Paired axial CT (left) and PSMA PET (right), 18F-PSMA tracer. Acquired on Siemens Biograph mCT Flow 20. PET matrix 200×200, 4.1 mm in-plane voxel size.
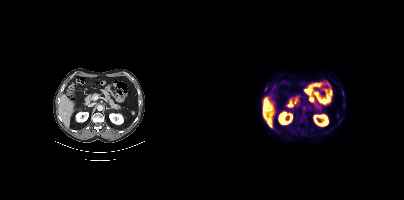
Coordinates are pixels of the whole 404×200 image, on the PET (right) panel. Small PSMA-avid foci (2 to 4 PET voxels across) near (center x, center y): (266, 88), (342, 91).